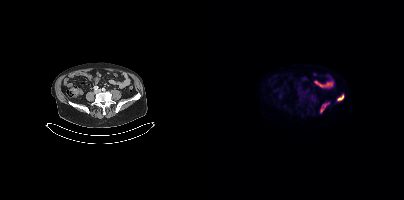
Two-panel axial: CT | PSMA PET, 18F-PSMA tracer. Slice position z = -779 mm. PET matrix 200×200, 4.1 mm in-plane voxel size. Coordinates are pixels of the whole 404×200 image, on the PET (right) panel. PSMA-avid tumor lesion bounding boxes (x0, y0)-(x1, y1): (320, 102)-(329, 112); (337, 94)-(344, 101).